modality: PSMA PET/CT | tracer: [68Ga]Ga-PSMA-11 | view: axial
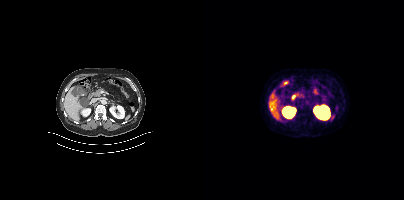
This slice has no annotated PSMA-avid lesion.